Technique: Left: CT. Right: PSMA PET, same axial level, [18F]PSMA-1007 tracer. slice position z = -732 mm.
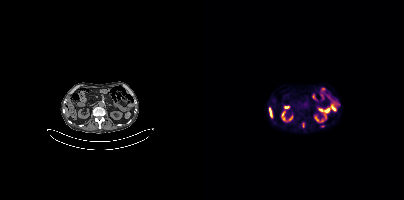
Findings: Coordinates are pixels of the whole 404×200 image, on the PET (right) panel. PSMA-avid tumor lesion bounding box (x0,y0,x1,y1): [303,123,304,127]. Small PSMA-avid foci (2 to 4 PET voxels across) near (center x, center y): (322, 126); (338, 103).